Two-panel axial: CT | PSMA PET, 18F-PSMA tracer. Acquired on Siemens Biograph mCT Flow 20.
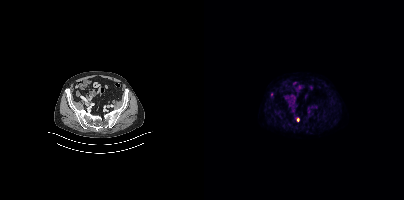
Coordinates are pixels of the whole 404×200 image, on the PET (right) panel. Small PSMA-avid foci (2 to 4 PET voxels across) near (center x, center y): (298, 119) / (271, 94).